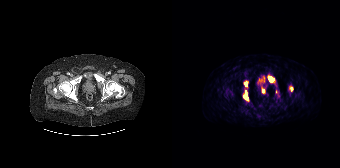
Left: CT. Right: PSMA PET, same axial level, 68Ga tracer. Acquired on Siemens Biograph 64-4R TruePoint. Slice 59 of 195.
Coordinates are pixels of the whole 340×168 image, on the PET (right) panel. PSMA-avid tumor lesion bounding boxes:
| # | x0 | y0 | x1 | y1 |
|---|---|---|---|---|
| 1 | 243 | 89 | 249 | 101 |
| 2 | 268 | 76 | 274 | 82 |
| 3 | 243 | 80 | 248 | 88 |
Small PSMA-avid foci (2 to 4 PET voxels across) near (center x, center y): (263, 90); (291, 88).